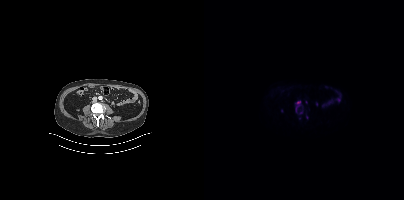
Coordinates are pixels of the whole 404×200 image, on the PET (right) panel. PSMA-avid tumor lesion bounding boxes (x0,y0,x1,y1): [296,101,300,104], [299,110,302,114].